modality: PSMA PET/CT | tracer: 18F | view: axial
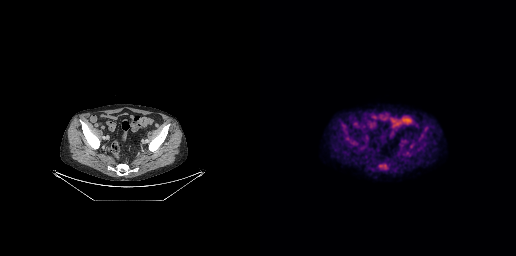
Negative for PSMA-avid disease on this slice.